- Paired axial CT (left) and PSMA PET (right), 18F tracer
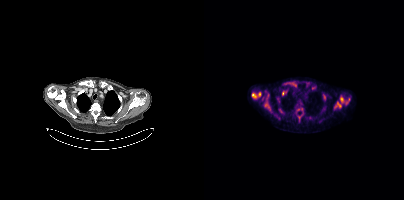
Findings: Coordinates are pixels of the whole 404×200 image, on the PET (right) panel. (showing 10 of 11 foci) PSMA-avid tumor lesion bounding boxes (x0,y0,x1,y1): [334,101,341,108]; [264,103,271,112]; [283,82,292,85]; [340,97,343,102]; [252,93,256,97]; [282,91,286,95]. Small PSMA-avid foci (2 to 4 PET voxels across) near (center x, center y): (299, 117); (259, 93); (346, 103); (348, 99).